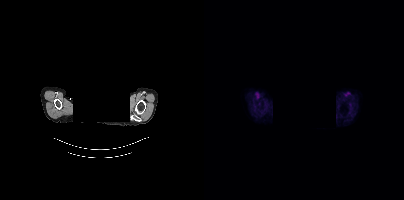
modality: PSMA PET/CT | tracer: 18F-PSMA | view: axial | deidentification: privacy mask over head
This slice has no annotated PSMA-avid lesion.